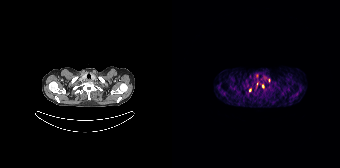
{"modality":"PSMA PET/CT","view":"axial","tracer":"[68Ga]Ga-PSMA-11","image_size":[340,168],"boxes_on":"pet_panel","coord_format":"x0,y0,x1,y1","partial":true,"lesion_bboxes":[],"small_foci_centers":[[269,80],[262,86]]}